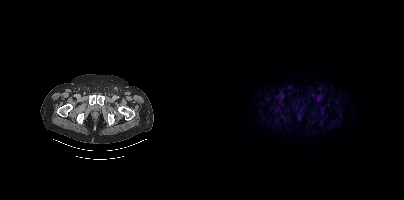
- Left: CT. Right: PSMA PET, same axial level, 18F-PSMA tracer
- acquired on Siemens Biograph mCT Flow 20
- slice position z = -1501 mm
- PET matrix 200×200, 4.1 mm in-plane voxel size
Findings: Negative for PSMA-avid disease on this slice.